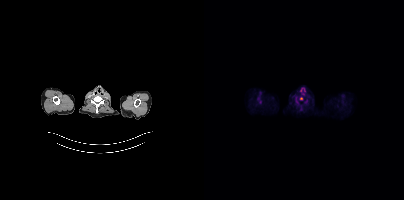
Two-panel axial: CT | PSMA PET, [18F]PSMA-1007 tracer. Slice position z = -166 mm. Only PSMA-avid lesion pieces thinner than 2 PET voxels on this slice (not listed).